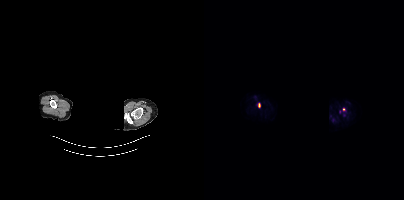
Coordinates are pixels of the whole 404×200 image, on the PET (right) panel. PSMA-avid tumor lesion bounding box (x0, y0)-(x1, y1): (258, 103)-(260, 107). Small PSMA-avid focus (2 to 4 PET voxels across) near (center x, center y): (343, 109).
Face de-identified by blanking a block of the head.